Technique: Left: CT. Right: PSMA PET, same axial level, 18F-PSMA tracer. acquired on GE Discovery 690. PET matrix 256×256, 2.7 mm in-plane voxel size.
Note: A rectangle over the head was blacked out to remove identifiable facial features.
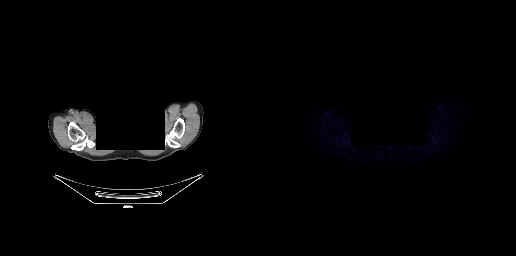
Findings: This slice has no annotated PSMA-avid lesion.